modality: PSMA PET/CT | tracer: 18F-PSMA | view: axial | PET matrix: 256×256
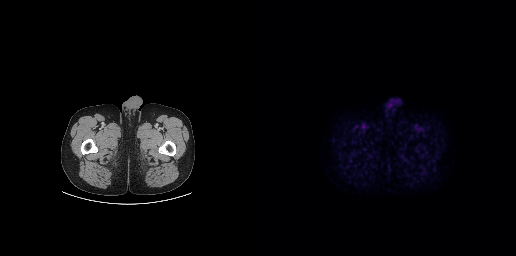
Negative for PSMA-avid disease on this slice.